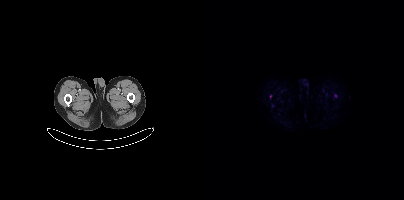
Findings: Coordinates are pixels of the whole 404×200 image, on the PET (right) panel. Small PSMA-avid focus (2 to 4 PET voxels across) near (center x, center y): (270, 96).
- Paired axial CT (left) and PSMA PET (right), [18F]PSMA-1007 tracer
- acquired on Siemens Biograph mCT Flow 20
- slice 15 of 407
- PET matrix 200×200, 4.1 mm in-plane voxel size